- Left: CT. Right: PSMA PET, same axial level, 68Ga tracer
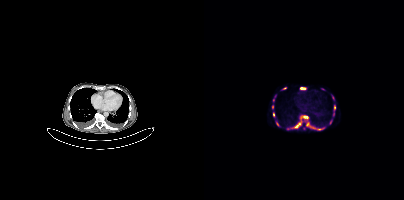
Findings: Coordinates are pixels of the whole 404×200 image, on the PET (right) panel. (showing 12 of 15 foci) PSMA-avid tumor lesion bounding boxes (x1, y1, x2, y2): x1=301 y1=115 x2=308 y2=118 / x1=294 y1=122 x2=301 y2=127 / x1=300 y1=87 x2=305 y2=89 / x1=334 y1=105 x2=335 y2=110 / x1=317 y1=128 x2=323 y2=130. Small PSMA-avid foci (2 to 4 PET voxels across) near (center x, center y): (307, 124) / (313, 127) / (273, 114) / (272, 107) / (333, 114) / (330, 122) / (287, 128).